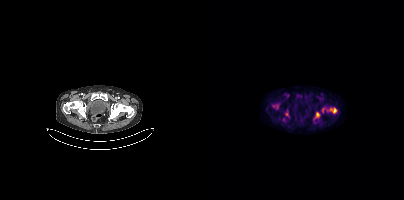
Paired axial CT (left) and PSMA PET (right), 18F-PSMA tracer. PET matrix 200×200, 4.1 mm in-plane voxel size.
Coordinates are pixels of the whole 404×200 image, on the PET (right) panel. PSMA-avid tumor lesion bounding boxes (partial; 1 more focus not listed):
| # | x0 | y0 | x1 | y1 |
|---|---|---|---|---|
| 1 | 330 | 108 | 336 | 113 |
| 2 | 316 | 112 | 319 | 117 |
Small PSMA-avid foci (2 to 4 PET voxels across) near (center x, center y): (287, 114); (273, 105).